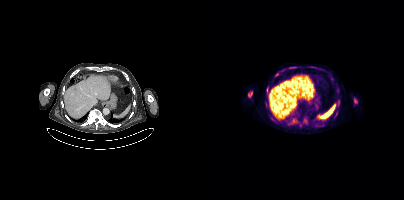
Coordinates are pixels of the whole 404×200 image, on the PET (right) panel. (showing 8 of 9 foci) PSMA-avid tumor lesion bounding boxes (x0,y0,x1,y1): [248,91,252,97]; [354,98,357,103]. Small PSMA-avid foci (2 to 4 PET voxels across) near (center x, center y): (338, 104); (276, 74); (267, 88); (267, 107); (337, 91); (334, 116).